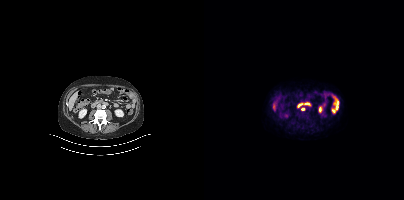
{"modality":"PSMA PET/CT","view":"axial","tracer":"18F-PSMA","image_size":[404,200],"boxes_on":"pet_panel","coord_format":"x0,y0,x1,y1","lesion_bboxes":[[301,107,305,110]]}